Left: CT. Right: PSMA PET, same axial level, 18F tracer. Slice position z = -890 mm. PET matrix 200×200, 4.1 mm in-plane voxel size.
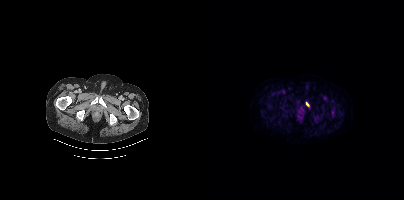
Coordinates are pixels of the whole 404×200 image, on the PET (right) panel. PSMA-avid tumor lesion bounding box (x0, y0)-(x1, y1): (306, 102)-(309, 107).